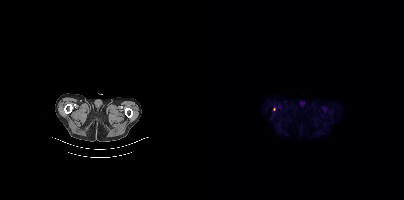
Left: CT. Right: PSMA PET, same axial level, [18F]PSMA-1007 tracer. Acquired on Siemens Biograph mCT Flow 20. Coordinates are pixels of the whole 404×200 image, on the PET (right) panel. Small PSMA-avid focus (2 to 4 PET voxels across) near (center x, center y): (274, 109).